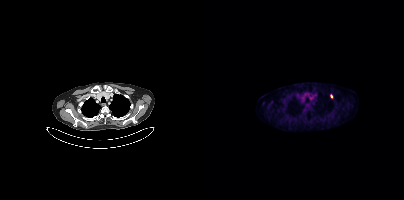
Technique: Paired axial CT (left) and PSMA PET (right), 18F-PSMA tracer.
Findings: Coordinates are pixels of the whole 404×200 image, on the PET (right) panel. Small PSMA-avid focus (2 to 4 PET voxels across) near (center x, center y): (331, 96).